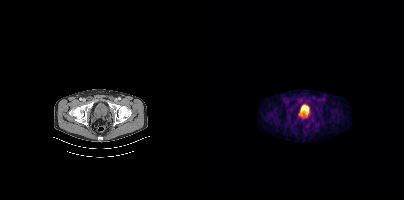
- Two-panel axial: CT | PSMA PET, [18F]PSMA-1007 tracer
Findings: Negative for PSMA-avid disease on this slice.